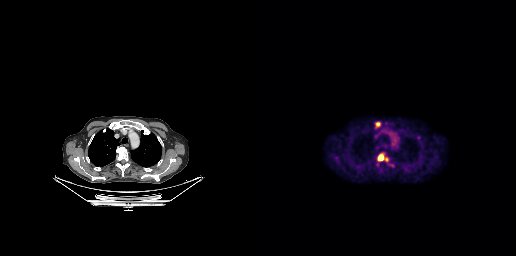
Findings: Coordinates are pixels of the whole 516×256 image, on the PET (right) panel. PSMA-avid tumor lesion bounding boxes (x0,y0,x1,y1): [375,122,380,128]; [378,155,383,160].
Technique: Paired axial CT (left) and PSMA PET (right), 18F-PSMA tracer.